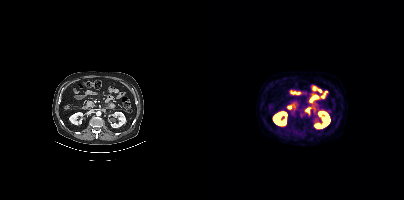
{"modality":"PSMA PET/CT","view":"axial","tracer":"18F-PSMA","image_size":[404,200],"boxes_on":"pet_panel","coord_format":"x0,y0,x1,y1","psma_avid_lesions":false}